modality: PSMA PET/CT | tracer: 68Ga | view: axial
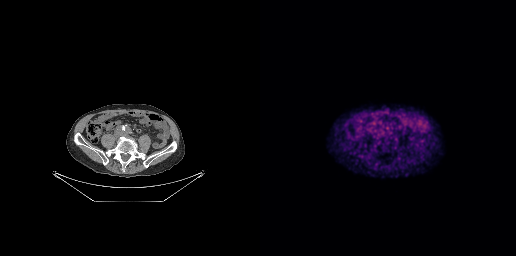
This slice has no annotated PSMA-avid lesion.